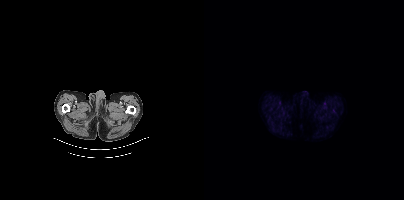
modality: PSMA PET/CT | tracer: [18F]PSMA-1007 | view: axial | PET matrix: 200×200
Negative for PSMA-avid disease on this slice.